- Paired axial CT (left) and PSMA PET (right), [18F]PSMA-1007 tracer
- PET matrix 200×200, 4.1 mm in-plane voxel size
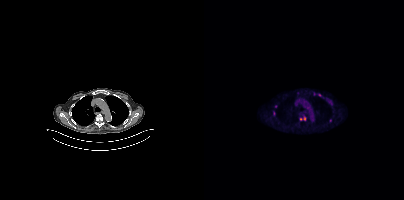
Findings: Coordinates are pixels of the whole 404×200 image, on the PET (right) panel. (showing 3 of 7 foci) PSMA-avid tumor lesion bounding box (x1, y1, x2, y2): x1=300 y1=117 x2=305 y2=120. Small PSMA-avid foci (2 to 4 PET voxels across) near (center x, center y): (330, 120) | (319, 95).